Technique: Paired axial CT (left) and PSMA PET (right), 18F-PSMA tracer. slice 442 of 454. PET matrix 200×200, 4.1 mm in-plane voxel size.
Note: Any black rectangle over the head is a privacy mask, not anatomy.
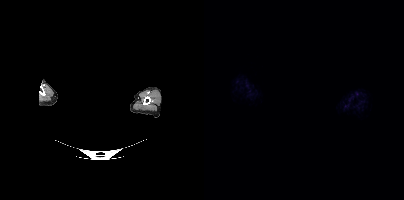
Findings: This slice has no annotated PSMA-avid lesion.